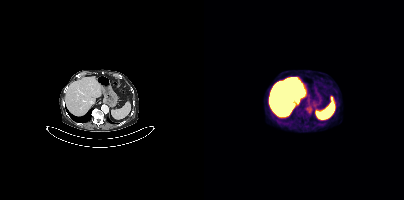
Technique: Two-panel axial: CT | PSMA PET, [18F]PSMA-1007 tracer. PET matrix 200×200, 4.1 mm in-plane voxel size.
Findings: No tumor lesions annotated on this slice.